Head region blanked for anonymization (face removed). Left: CT. Right: PSMA PET, same axial level, [18F]PSMA-1007 tracer. Slice position z = -320 mm. PET matrix 200×200, 4.1 mm in-plane voxel size.
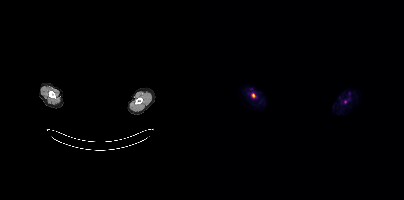
Coordinates are pixels of the whole 404×200 image, on the PET (right) panel. Small PSMA-avid focus (2 to 4 PET voxels across) near (center x, center y): (253, 95).